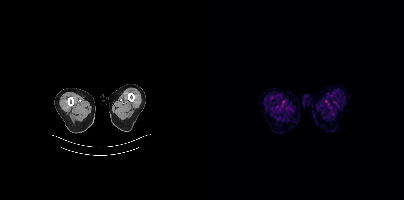
Findings: No PSMA-avid tumor lesions on this slice.
- Left: CT. Right: PSMA PET, same axial level, [18F]PSMA-1007 tracer
- slice position z = -1552 mm
- PET matrix 200×200, 4.1 mm in-plane voxel size